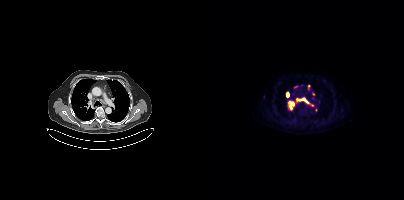
Coordinates are pixels of the whole 404×200 image, on the PET (right) panel. PSMA-avid tumor lesion bounding box (x1, y1, x2, y2): x1=300 y1=98 x2=307 y2=102. Small PSMA-avid focus (2 to 4 PET voxels across) near (center x, center y): (297, 100).